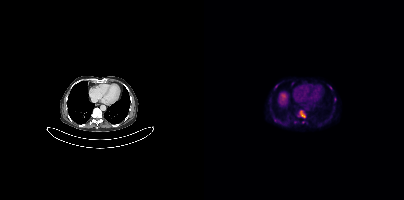
- Left: CT. Right: PSMA PET, same axial level, 18F tracer
Findings: Coordinates are pixels of the whole 404×200 image, on the PET (right) panel. (showing 2 of 4 foci) PSMA-avid tumor lesion bounding boxes (x1, y1, x2, y2): x1=300 y1=110 x2=305 y2=117; x1=274 y1=119 x2=281 y2=123.